Left: CT. Right: PSMA PET, same axial level, [18F]PSMA-1007 tracer. Acquired on Siemens Biograph mCT Flow 20. PET matrix 200×200, 4.1 mm in-plane voxel size.
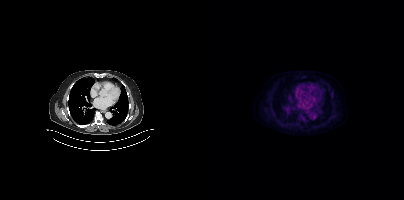
Negative for PSMA-avid disease on this slice.